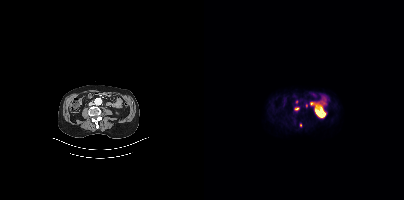
Left: CT. Right: PSMA PET, same axial level, 68Ga tracer. Slice position z = -1350 mm. PET matrix 200×200, 4.1 mm in-plane voxel size. Coordinates are pixels of the whole 404×200 image, on the PET (right) panel. (showing 2 of 3 foci) Small PSMA-avid foci (2 to 4 PET voxels across) near (center x, center y): (296, 108); (300, 125).